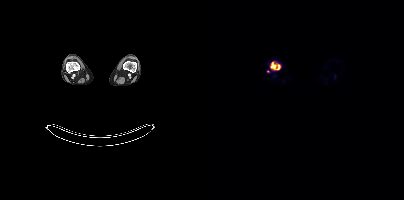
Coordinates are pixels of the whole 404×200 image, on the PET (right) panel. (showing 1 of 2 foci) PSMA-avid tumor lesion bounding box (x0,y0,x1,y1): [271,61,279,69].